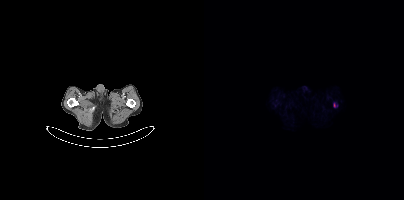
Two-panel axial: CT | PSMA PET, [18F]PSMA-1007 tracer. Coordinates are pixels of the whole 404×200 image, on the PET (right) panel. Small PSMA-avid focus (2 to 4 PET voxels across) near (center x, center y): (334, 104).